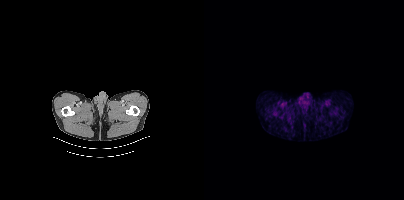
This slice has no annotated PSMA-avid lesion.